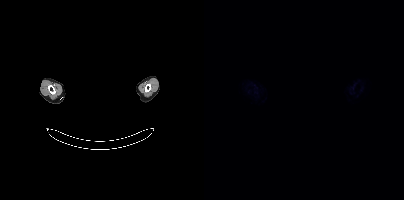
{"modality":"PSMA PET/CT","view":"axial","tracer":"[18F]PSMA-1007","image_size":[404,200],"boxes_on":"pet_panel","coord_format":"x0,y0,x1,y1","psma_avid_lesions":false,"deidentification":"head region blacked out before release"}